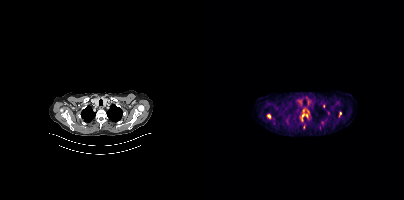
Coordinates are pixels of the whole 404×200 image, on the PET (right) panel. (showing 5 of 7 foci) PSMA-avid tumor lesion bounding boxes (x1, y1, x2, y2): x1=301 y1=109 x2=307 y2=120 / x1=339 y1=112 x2=340 y2=116. Small PSMA-avid foci (2 to 4 PET voxels across) near (center x, center y): (269, 116) / (323, 106) / (307, 111).
modality: PSMA PET/CT | tracer: 18F-PSMA | view: axial